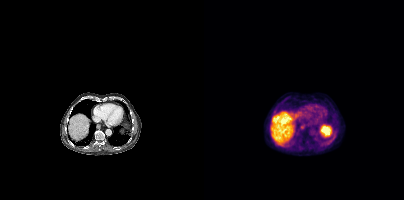
Coordinates are pixels of the whole 404×200 image, on the PET (right) panel. Small PSMA-avid focus (2 to 4 PET voxels across) near (center x, center y): (274, 112).